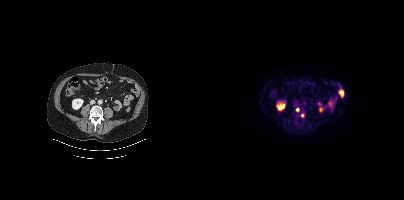
Coordinates are pixels of the whole 404×200 image, on the PET (right) panel. Small PSMA-avid foci (2 to 4 PET voxels across) near (center x, center y): (297, 109), (302, 115).